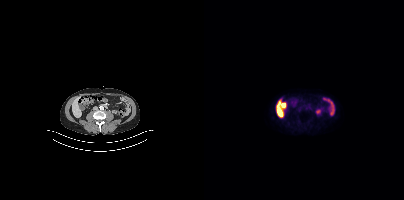
No tumor lesions annotated on this slice. Paired axial CT (left) and PSMA PET (right), [18F]PSMA-1007 tracer. Acquired on Siemens Biograph mCT Flow 20. Slice position z = -684 mm.